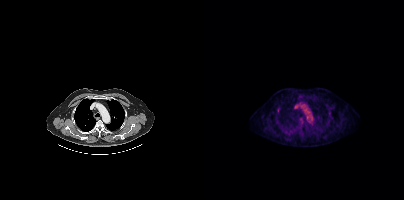
Coordinates are pixels of the whole 404×200 image, on the PET (right) panel. Small PSMA-avid focus (2 to 4 PET voxels across) near (center x, center y): (278, 110).